- Two-panel axial: CT | PSMA PET, 18F-PSMA tracer
- PET matrix 256×256, 2.7 mm in-plane voxel size
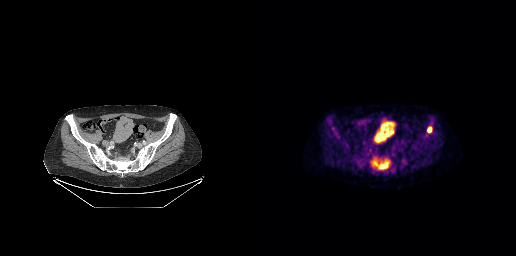
Findings: Coordinates are pixels of the whole 516×256 image, on the PET (right) panel. PSMA-avid tumor lesion bounding boxes (x0,y0,x1,y1): [374,161,388,169], [428,127,431,132].